Technique: Paired axial CT (left) and PSMA PET (right), [18F]PSMA-1007 tracer. slice 339 of 415. PET matrix 200×200, 4.1 mm in-plane voxel size.
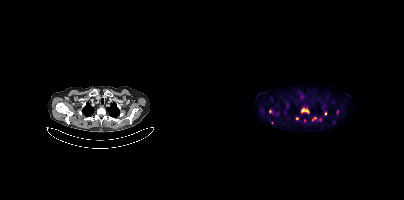
Findings: Coordinates are pixels of the whole 404×200 image, on the PET (right) panel. (showing 5 of 9 foci) PSMA-avid tumor lesion bounding box (x0,y0,x1,y1): [301,109,308,113]. Small PSMA-avid foci (2 to 4 PET voxels across) near (center x, center y): (325, 113) (287, 105) (314, 118) (296, 118).